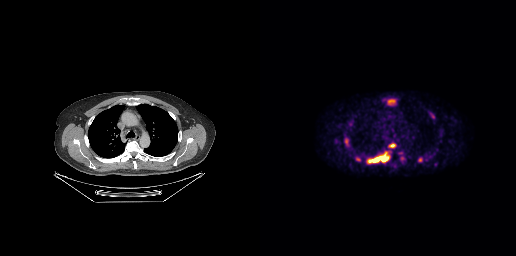
Coordinates are pixels of the whole 516×256 image, on the PET (right) panel. PSMA-avid tumor lesion bounding boxes (x1, y1, x2, y2): x1=367 y1=151 x2=389 y2=163 / x1=344 y1=138 x2=348 y2=145 / x1=389 y1=143 x2=395 y2=147 / x1=388 y1=100 x2=394 y2=103 / x1=430 y1=112 x2=434 y2=118 / x1=418 y1=158 x2=422 y2=161 / x1=356 y1=157 x2=360 y2=161.